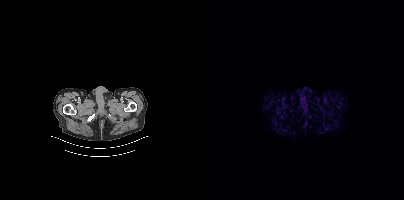
Negative for PSMA-avid disease on this slice.